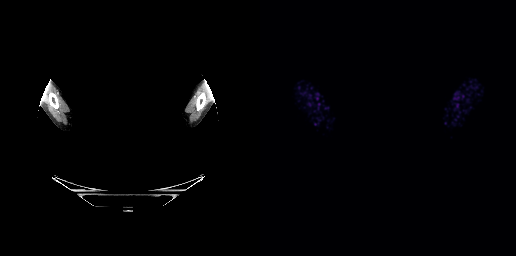
{"modality":"PSMA PET/CT","view":"axial","tracer":"68Ga-PSMA","image_size":[516,256],"boxes_on":"pet_panel","coord_format":"x0,y0,x1,y1","deidentification":"head region blanked (face removed)","psma_avid_lesions":false}